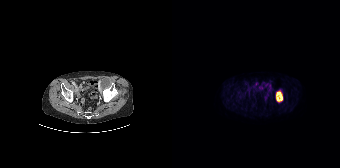
modality: PSMA PET/CT | tracer: [18F]PSMA-1007 | view: axial | PET matrix: 168×168
Coordinates are pixels of the whole 340×168 image, on the PET (right) panel. PSMA-avid tumor lesion bounding box (x0,y0,x1,y1): [276,90,283,102].